Paired axial CT (left) and PSMA PET (right), [18F]PSMA-1007 tracer. Acquired on Siemens Biograph mCT Flow 20. Slice 225 of 417. PET matrix 200×200, 4.1 mm in-plane voxel size.
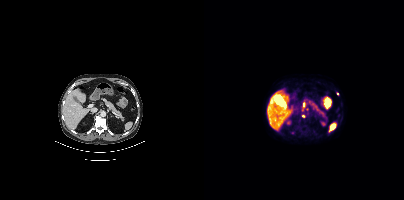
Coordinates are pixels of the whole 404×200 image, on the PET (right) panel. (showing 2 of 3 foci) Small PSMA-avid foci (2 to 4 PET voxels across) near (center x, center y): (303, 116), (337, 93).